Left: CT. Right: PSMA PET, same axial level, [68Ga]Ga-PSMA-11 tracer.
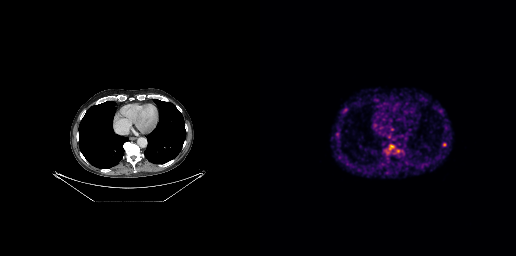
Coordinates are pixels of the whole 516×256 image, on the PET (right) panel. (showing 3 of 4 foci) Small PSMA-avid foci (2 to 4 PET voxels across) near (center x, center y): (444, 144) / (345, 110) / (440, 111).